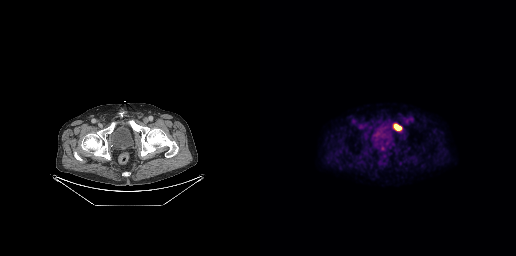
{"modality":"PSMA PET/CT","view":"axial","tracer":"18F","image_size":[516,256],"boxes_on":"pet_panel","coord_format":"x0,y0,x1,y1","lesion_bboxes":[[393,123,401,130]]}